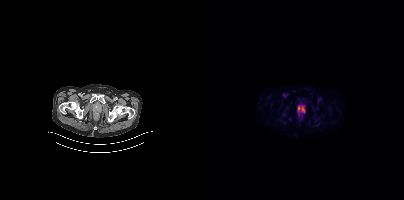
Coordinates are pixels of the whole 404×200 image, on the PET (right) panel. PSMA-avid tumor lesion bounding boxes:
| # | x0 | y0 | x1 | y1 |
|---|---|---|---|---|
| 1 | 302 | 107 | 304 | 111 |
Small PSMA-avid focus (2 to 4 PET voxels across) near (center x, center y): (298, 108).
Two-panel axial: CT | PSMA PET, [18F]PSMA-1007 tracer. Slice 65 of 415. PET matrix 200×200, 4.1 mm in-plane voxel size.